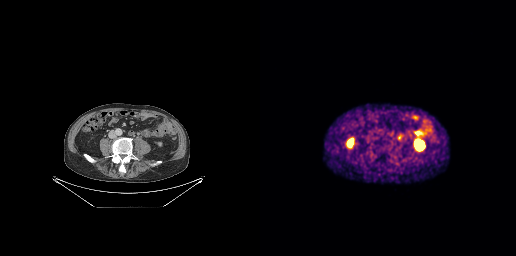
No tumor lesions annotated on this slice. Paired axial CT (left) and PSMA PET (right), [68Ga]Ga-PSMA-11 tracer. Slice 100 of 263. PET matrix 256×256, 2.7 mm in-plane voxel size.